Left: CT. Right: PSMA PET, same axial level, 18F-PSMA tracer. Acquired on Siemens Biograph mCT Flow 20. Slice 209 of 415.
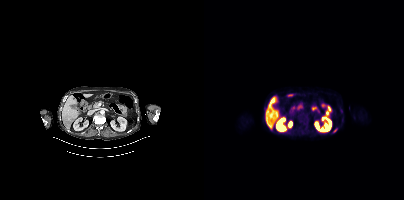
Coordinates are pixels of the whole 404×200 image, on the PET (right) panel. PSMA-avid tumor lesion bounding boxes:
| # | x0 | y0 | x1 | y1 |
|---|---|---|---|---|
| 1 | 333 | 128 | 337 | 132 |